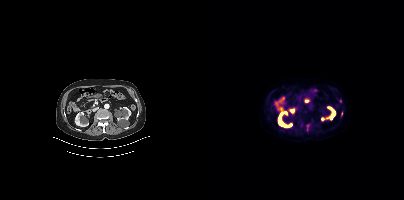
Coordinates are pixels of the whole 404×200 image, on the PET (right) panel. (showing 2 of 3 foci) PSMA-avid tumor lesion bounding box (x0,y0,x1,y1): [306,125,308,130]. Small PSMA-avid focus (2 to 4 PET voxels across) near (center x, center y): (341, 113).